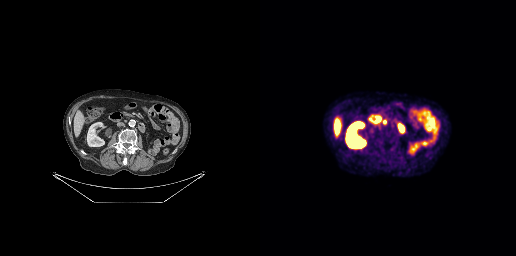
Coordinates are pixels of the whole 516×256 image, on the PET (right) panel. Small PSMA-avid focus (2 to 4 PET voxels across) near (center x, center y): (384, 121).